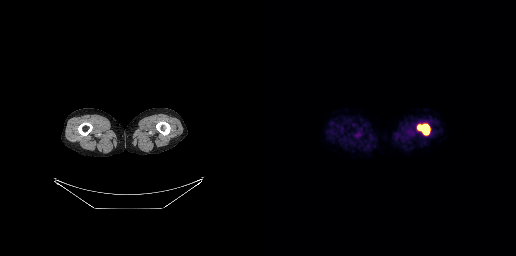
{"modality":"PSMA PET/CT","view":"axial","tracer":"[18F]PSMA-1007","image_size":[516,256],"boxes_on":"pet_panel","coord_format":"x0,y0,x1,y1","lesion_bboxes":[[417,124,430,135]]}